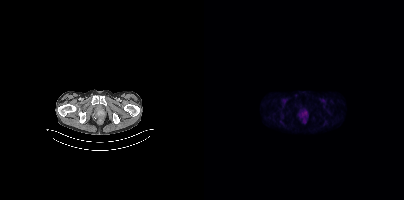
Technique: Left: CT. Right: PSMA PET, same axial level, 18F tracer. slice position z = -1547 mm. PET matrix 200×200, 4.1 mm in-plane voxel size.
Findings: Coordinates are pixels of the whole 404×200 image, on the PET (right) panel. Small PSMA-avid foci (2 to 4 PET voxels across) near (center x, center y): (304, 112) / (305, 121).